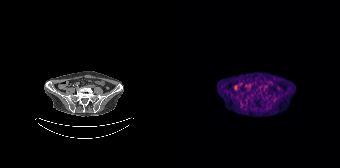
Negative for PSMA-avid disease on this slice.